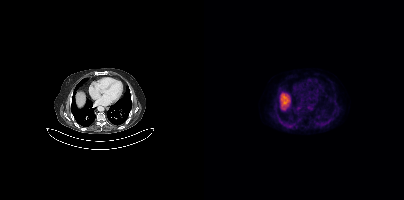
- Left: CT. Right: PSMA PET, same axial level, 18F-PSMA tracer
- slice position z = 300 mm
- PET matrix 200×200, 4.1 mm in-plane voxel size
Findings: This slice has no annotated PSMA-avid lesion.